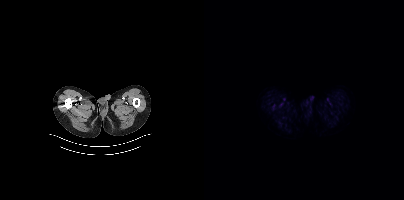
This slice has no annotated PSMA-avid lesion.